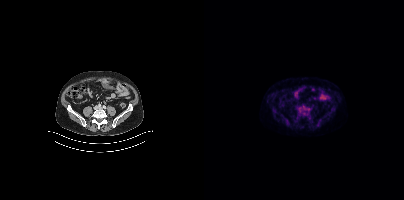
Coordinates are pixels of the whole 404×200 image, on the PET (right) panel. Small PSMA-avid focus (2 to 4 PET voxels across) near (center x, center y): (298, 109).